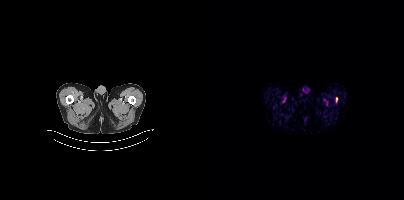
Paired axial CT (left) and PSMA PET (right), [18F]PSMA-1007 tracer. Acquired on Siemens Biograph mCT Flow 20. Slice position z = -1784 mm. PET matrix 200×200, 4.1 mm in-plane voxel size.
Coordinates are pixels of the whole 404×200 image, on the PET (right) panel. PSMA-avid tumor lesion bounding boxes:
| # | x0 | y0 | x1 | y1 |
|---|---|---|---|---|
| 1 | 336 | 98 | 337 | 102 |